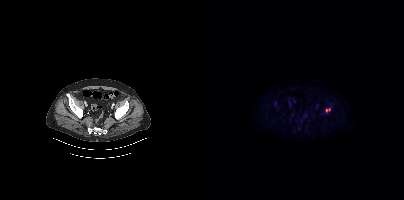
Paired axial CT (left) and PSMA PET (right), 18F tracer. Acquired on Siemens Biograph mCT Flow 20. Coordinates are pixels of the whole 404×200 image, on the PET (right) panel. PSMA-avid tumor lesion bounding box (x0,y0,x1,y1): [325,109,329,112].